Left: CT. Right: PSMA PET, same axial level, [18F]PSMA-1007 tracer. Slice position z = -474 mm. PET matrix 200×200, 4.1 mm in-plane voxel size.
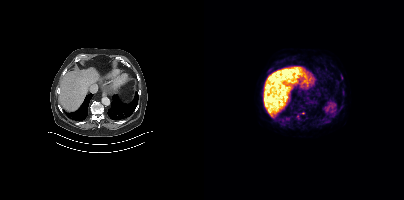
Coordinates are pixels of the whole 404×200 image, on the PET (right) panel. Small PSMA-avid focus (2 to 4 PET voxels across) near (center x, center y): (298, 116).